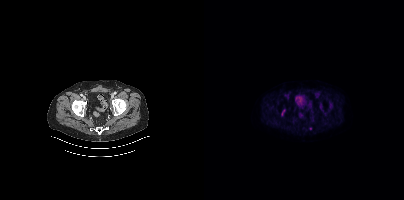
Findings: Coordinates are pixels of the whole 404×200 image, on the PET (right) panel. PSMA-avid tumor lesion bounding box (x0, y0)-(x1, y1): (282, 110)-(284, 115). Small PSMA-avid focus (2 to 4 PET voxels across) near (center x, center y): (310, 128).
- Paired axial CT (left) and PSMA PET (right), 18F-PSMA tracer
- slice 59 of 395
- PET matrix 200×200, 4.1 mm in-plane voxel size